- Left: CT. Right: PSMA PET, same axial level, [18F]PSMA-1007 tracer
- slice position z = -1456 mm
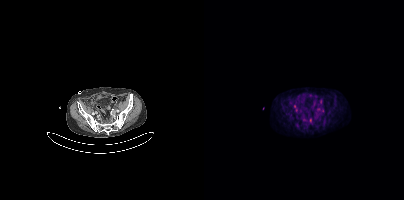
Findings: Coordinates are pixels of the whole 404×200 image, on the PET (right) panel. (showing 3 of 4 foci) Small PSMA-avid foci (2 to 4 PET voxels across) near (center x, center y): (296, 110) | (294, 106) | (310, 119).